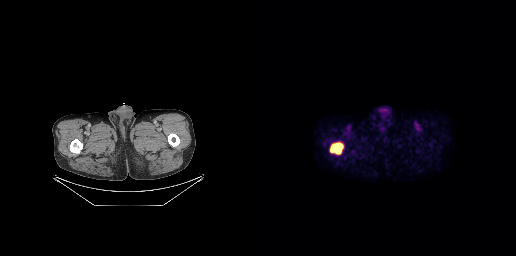
Findings: Coordinates are pixels of the whole 516×256 image, on the PET (right) panel. PSMA-avid tumor lesion bounding box (x0, y0)-(x1, y1): (329, 141)-(344, 155).
Technique: Two-panel axial: CT | PSMA PET, 18F tracer. slice position z = -812 mm. PET matrix 256×256, 2.7 mm in-plane voxel size.